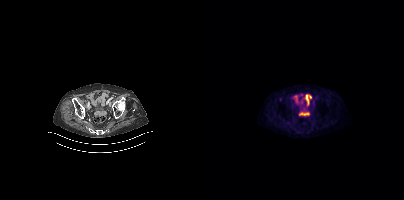
{"modality":"PSMA PET/CT","view":"axial","tracer":"[18F]PSMA-1007","image_size":[404,200],"boxes_on":"pet_panel","coord_format":"x0,y0,x1,y1","psma_avid_lesions":false}